Paired axial CT (left) and PSMA PET (right), [18F]PSMA-1007 tracer. Acquired on Siemens Biograph mCT Flow 20.
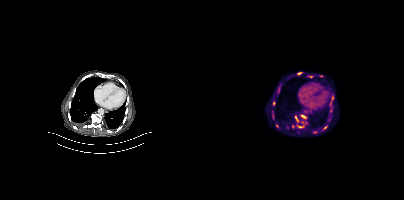
Coordinates are pixels of the whole 404×200 image, on the PET (right) panel. (showing 3 of 4 foci) PSMA-avid tumor lesion bounding box (x0, y0)-(x1, y1): (301, 115)-(305, 118). Small PSMA-avid foci (2 to 4 PET voxels across) near (center x, center y): (296, 118); (273, 101).